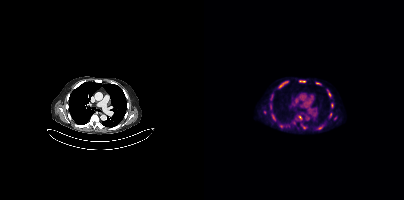
Coordinates are pixels of the whole 404×200 image, on the PET (right) panel. (showing 11 of 13 foci) PSMA-avid tumor lesion bounding boxes (x0,y0,x1,y1): [279,81,288,88]; [299,80,305,82]; [328,90,331,96]; [302,125,306,128]; [316,82,320,84]; [273,116,275,120]. Small PSMA-avid foci (2 to 4 PET voxels across) near (center x, center y): (320, 126); (300, 117); (330, 114); (270, 107); (331, 106). Left: CT. Right: PSMA PET, same axial level, 18F tracer. Slice 256 of 373. PET matrix 200×200, 4.1 mm in-plane voxel size.